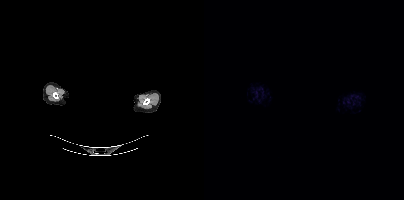
Privacy masking over the head, with the pixels inside a rectangle set to black.
No tumor lesions annotated on this slice.